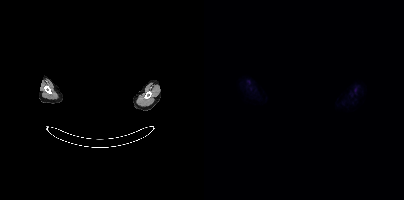
{"modality":"PSMA PET/CT","view":"axial","tracer":"18F","image_size":[404,200],"boxes_on":"pet_panel","coord_format":"x0,y0,x1,y1","redaction":"privacy mask over head","psma_avid_lesions":false}